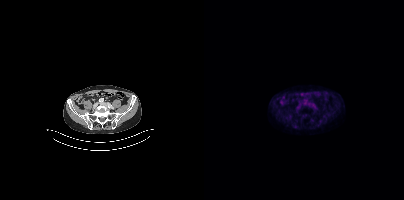
Coordinates are pixels of the whole 404×200 image, on the PET (right) panel. Small PSMA-avid focus (2 to 4 PET voxels across) near (center x, center y): (294, 125).